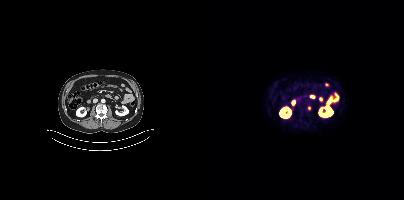
Coordinates are pixels of the whole 404×200 image, on the PET (right) panel. Small PSMA-avid focus (2 to 4 PET voxels across) near (center x, center y): (309, 107).
modality: PSMA PET/CT | tracer: 68Ga-PSMA | view: axial